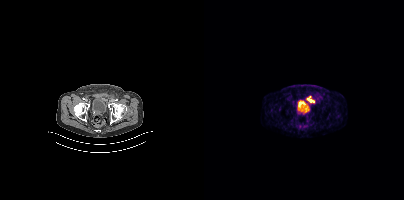
Coordinates are pixels of the whole 404×200 image, on the PET (right) panel. PSMA-avid tumor lesion bounding boxes:
| # | x0 | y0 | x1 | y1 |
|---|---|---|---|---|
| 1 | 306 | 96 | 314 | 102 |
Two-panel axial: CT | PSMA PET, [68Ga]Ga-PSMA-11 tracer. Acquired on Siemens Biograph mCT Flow 20. Slice 63 of 373.